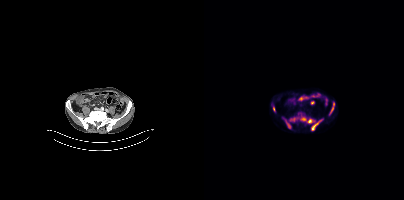
Coordinates are pixels of the whole 404×200 image, on the PET (right) panel. (showing 5 of 6 foci) PSMA-avid tumor lesion bounding boxes (x0,y0,x1,y1): [300,116,323,130] [329,102,334,114] [286,121,290,128] [290,117,297,121] [273,106,275,112].